Paired axial CT (left) and PSMA PET (right), 68Ga-PSMA tracer. Slice 99 of 195. PET matrix 168×168, 4.1 mm in-plane voxel size.
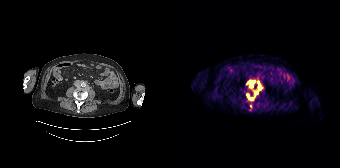
Coordinates are pixels of the whole 340×168 image, on the PET (right) panel. PSMA-avid tumor lesion bounding boxes (partial; 2 more foci not listed):
| # | x0 | y0 | x1 | y1 |
|---|---|---|---|---|
| 1 | 257 | 81 | 261 | 92 |
| 2 | 250 | 81 | 254 | 87 |
Small PSMA-avid focus (2 to 4 PET voxels across) near (center x, center y): (247, 96).